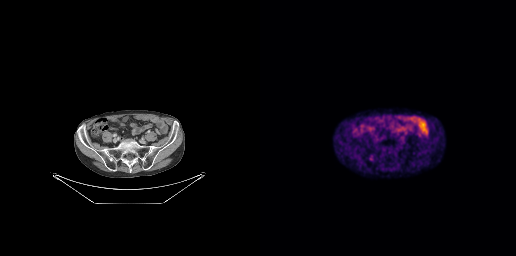
modality: PSMA PET/CT | tracer: 18F | view: axial | PET matrix: 256×256
Coordinates are pixels of the whole 516×256 image, on the PET (right) panel. PSMA-avid tumor lesion bounding box (x0,y0,x1,y1): [369,155,373,160].